- Two-panel axial: CT | PSMA PET, [18F]PSMA-1007 tracer
- acquired on Siemens Biograph mCT Flow 20
- PET matrix 200×200, 4.1 mm in-plane voxel size
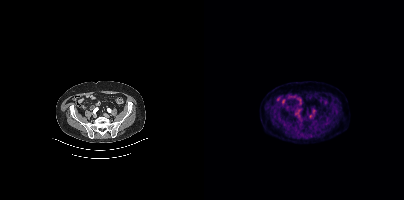
Findings: No tumor lesions annotated on this slice.